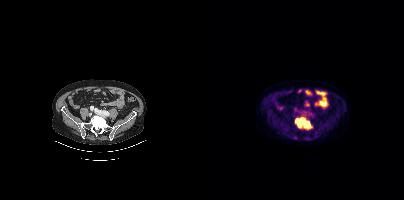
modality: PSMA PET/CT | tracer: 18F-PSMA | view: axial | PET matrix: 200×200
Coordinates are pixels of the whole 404×200 image, on the PET (right) panel. PSMA-avid tumor lesion bounding box (x0, y0)-(x1, y1): (295, 117)-(311, 129).